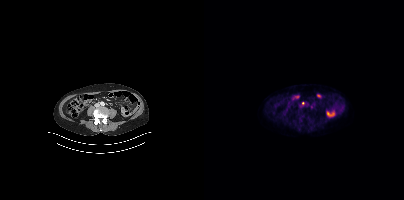
{"image_size":[404,200],"boxes_on":"pet_panel","coord_format":"x0,y0,x1,y1","lesion_bboxes":[],"small_foci_centers":[[302,103]],"modality":"PSMA PET/CT","view":"axial","tracer":"[18F]PSMA-1007"}